Paired axial CT (left) and PSMA PET (right), [18F]PSMA-1007 tracer. Slice 386 of 431. Facial anatomy redacted by setting a rectangular region of the head to black.
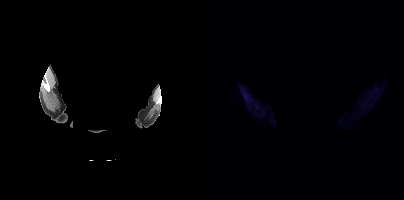
No PSMA-avid tumor lesions on this slice.